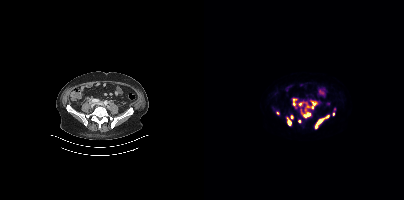
Coordinates are pixels of the whole 404×200 image, on the PET (right) panel. PSMA-avid tumor lesion bounding boxes (partial; 1 more focus not listed):
| # | x0 | y0 | x1 | y1 |
|---|---|---|---|---|
| 1 | 315 | 115 | 329 | 128 |
| 2 | 302 | 112 | 310 | 117 |
| 3 | 311 | 101 | 316 | 108 |
| 4 | 287 | 117 | 291 | 125 |
| 5 | 299 | 101 | 307 | 105 |
| 6 | 293 | 99 | 296 | 105 |
Small PSMA-avid foci (2 to 4 PET voxels across) near (center x, center y): (292, 116); (299, 121); (308, 106); (333, 114); (277, 112).
Left: CT. Right: PSMA PET, same axial level, [18F]PSMA-1007 tracer. PET matrix 200×200, 4.1 mm in-plane voxel size.